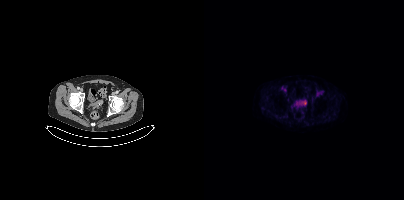
Coordinates are pixels of the whole 404×200 image, on the PET (right) panel. PSMA-avid tumor lesion bounding box (x1, y1, x2, y2): x1=303 y1=100 x2=306 y2=105.